Technique: Paired axial CT (left) and PSMA PET (right), 18F-PSMA tracer. slice position z = -798 mm.
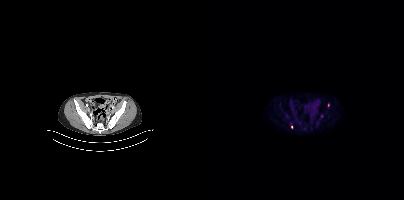
Findings: Coordinates are pixels of the whole 404×200 image, on the PET (right) panel. Small PSMA-avid foci (2 to 4 PET voxels across) near (center x, center y): (328, 105); (291, 127); (321, 115).